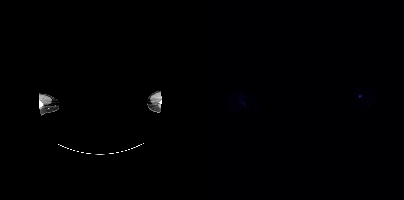
{"modality":"PSMA PET/CT","view":"axial","tracer":"[18F]PSMA-1007","image_size":[404,200],"boxes_on":"pet_panel","coord_format":"x0,y0,x1,y1","partial":true,"lesion_bboxes":[],"small_foci_centers":[[359,96]],"de-identification":"head region blanked (face removed)"}